- Two-panel axial: CT | PSMA PET, 18F tracer
- acquired on Siemens Biograph mCT Flow 20
- slice position z = -1251 mm
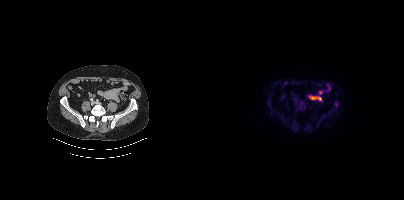
Findings: Coordinates are pixels of the whole 404×200 image, on the PET (right) panel. PSMA-avid tumor lesion bounding boxes (x1, y1, x2, y2): x1=266 y1=98 x2=272 y2=108; x1=297 y1=105 x2=304 y2=111; x1=326 y1=110 x2=331 y2=114. Small PSMA-avid foci (2 to 4 PET voxels across) near (center x, center y): (277, 112); (337, 105); (317, 123).